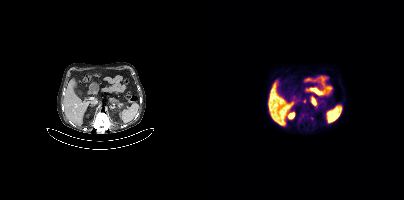
{"modality":"PSMA PET/CT","view":"axial","tracer":"18F-PSMA","image_size":[404,200],"boxes_on":"pet_panel","coord_format":"x0,y0,x1,y1","partial":true,"lesion_bboxes":[[298,119,301,123]],"small_foci_centers":[[302,116],[304,101]]}